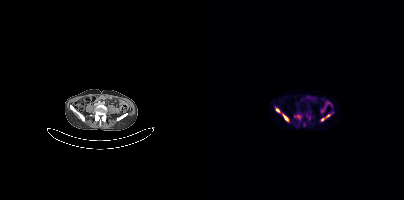
Coordinates are pixels of the whole 404×200 image, on the PET (right) panel. (showing 5 of 6 foci) PSMA-avid tumor lesion bounding boxes (x0, y0)-(x1, y1): (282, 114)-(288, 121) / (296, 115)-(300, 118). Small PSMA-avid foci (2 to 4 PET voxels across) near (center x, center y): (277, 110) / (328, 115) / (322, 119).